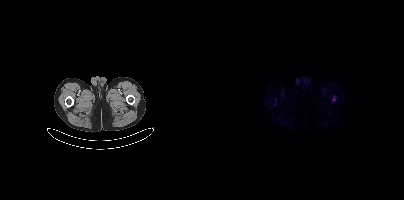
{"image_size":[404,200],"boxes_on":"pet_panel","coord_format":"x0,y0,x1,y1","partial":true,"lesion_bboxes":[],"modality":"PSMA PET/CT","view":"axial","tracer":"18F"}